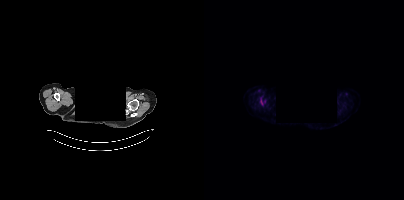
Findings: Coordinates are pixels of the whole 404×200 image, on the PET (right) panel. Small PSMA-avid focus (2 to 4 PET voxels across) near (center x, center y): (261, 102).
Technique: Left: CT. Right: PSMA PET, same axial level, [18F]PSMA-1007 tracer. acquired on Siemens Biograph mCT Flow 20. slice 339 of 389. PET matrix 200×200, 4.1 mm in-plane voxel size.
Note: Face de-identified by blanking a block of the head.